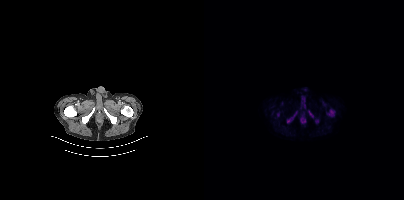
Coordinates are pixels of the whole 404×200 image, on the PET (right) panel. PSMA-avid tumor lesion bounding boxes (x1, y1, x2, y2): x1=327 y1=109 x2=335 y2=116; x1=287 y1=112 x2=296 y2=122; x1=309 y1=112 x2=313 y2=117. Small PSMA-avid foci (2 to 4 PET voxels across) near (center x, center y): (316, 121); (278, 115).